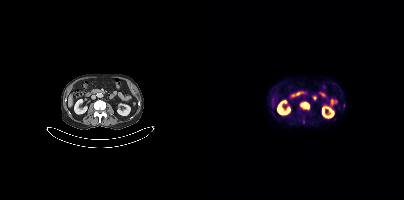
Coordinates are pixels of the whole 404×200 image, on the PET (right) panel. PSMA-avid tumor lesion bounding box (x0, y0)-(x1, y1): (300, 101)-(309, 109).